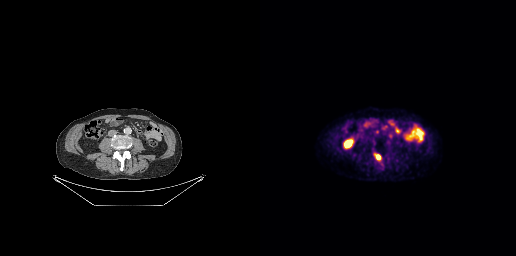
Paired axial CT (left) and PSMA PET (right), 18F-PSMA tracer. Slice position z = -627 mm. PET matrix 256×256, 2.7 mm in-plane voxel size. Coordinates are pixels of the whole 516×256 image, on the PET (right) panel. PSMA-avid tumor lesion bounding boxes (x0, y0)-(x1, y1): (374, 154)-(381, 160) / (388, 133)-(392, 137) / (375, 130)-(379, 134). Small PSMA-avid foci (2 to 4 PET voxels across) near (center x, center y): (374, 142) / (392, 129) / (383, 128).